- Two-panel axial: CT | PSMA PET, 68Ga tracer
- slice position z = -1562 mm
- PET matrix 168×168, 4.1 mm in-plane voxel size
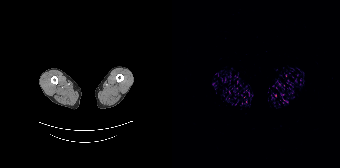
Findings: No PSMA-avid tumor lesions on this slice.